Technique: Left: CT. Right: PSMA PET, same axial level, [18F]PSMA-1007 tracer. acquired on Siemens Biograph mCT Flow 20.
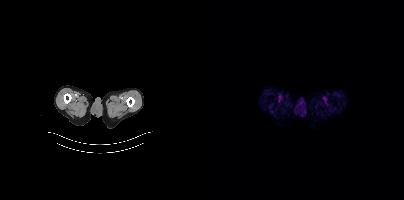
Findings: Negative for PSMA-avid disease on this slice.